Technique: Left: CT. Right: PSMA PET, same axial level, 68Ga tracer. acquired on Siemens Biograph 64-4R TruePoint.
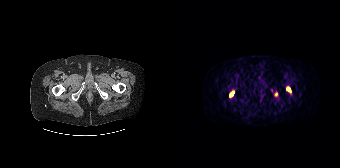
Findings: Coordinates are pixels of the whole 340×168 image, on the PET (right) panel. (showing 2 of 3 foci) PSMA-avid tumor lesion bounding boxes (x1, y1, x2, y2): x1=286 y1=87 x2=290 y2=91; x1=229 y1=92 x2=233 y2=96.